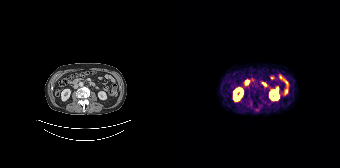
Negative for PSMA-avid disease on this slice.
modality: PSMA PET/CT | tracer: [68Ga]Ga-PSMA-11 | view: axial